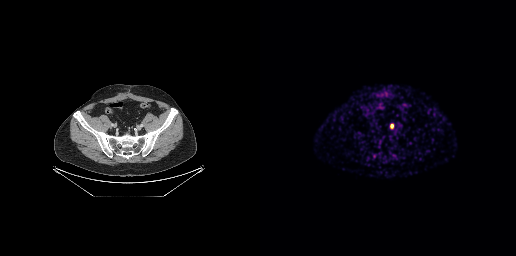
{"modality":"PSMA PET/CT","view":"axial","tracer":"68Ga","image_size":[516,256],"boxes_on":"pet_panel","coord_format":"x0,y0,x1,y1","lesion_bboxes":[[390,124,393,128]]}